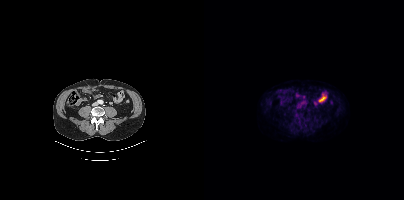
modality: PSMA PET/CT | tracer: [18F]PSMA-1007 | view: axial
No PSMA-avid tumor lesions on this slice.